The face region was removed for patient privacy by blanking a rectangle over the head. Two-panel axial: CT | PSMA PET, [18F]PSMA-1007 tracer. Acquired on Siemens Biograph mCT Flow 20. Slice 347 of 407.
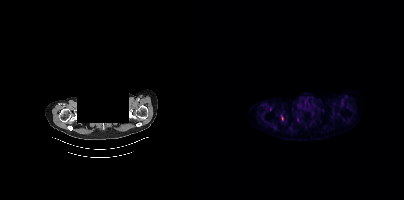
Coordinates are pixels of the whole 404×200 image, on the PET (right) panel. PSMA-avid tumor lesion bounding box (x1, y1, x2, y2): x1=281 y1=116 x2=283 y2=120.